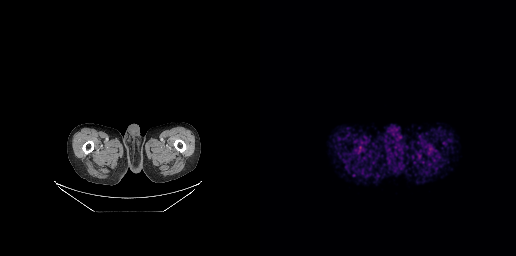
{"modality":"PSMA PET/CT","view":"axial","tracer":"68Ga","image_size":[516,256],"boxes_on":"pet_panel","coord_format":"x0,y0,x1,y1","psma_avid_lesions":false}